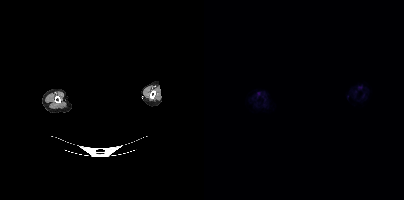
Face de-identified by blanking a block of the head. Left: CT. Right: PSMA PET, same axial level, 18F-PSMA tracer. Negative for PSMA-avid disease on this slice.